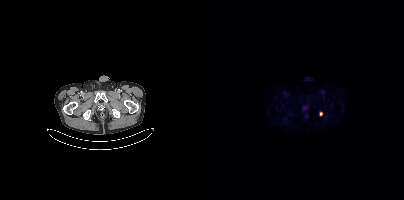
Coordinates are pixels of the whole 404×200 image, on the PET (right) panel. Small PSMA-avid focus (2 to 4 PET voxels across) near (center x, center y): (321, 113). Paired axial CT (left) and PSMA PET (right), [18F]PSMA-1007 tracer.